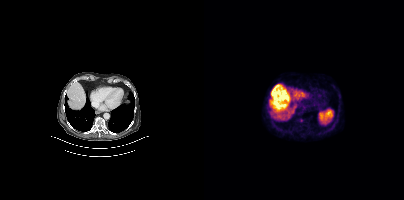
Paired axial CT (left) and PSMA PET (right), 18F tracer. Slice 229 of 427. No PSMA-avid tumor lesions on this slice.